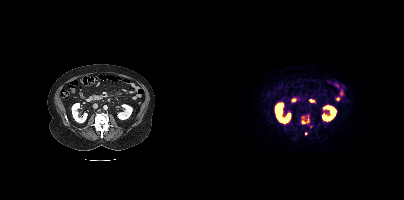
Left: CT. Right: PSMA PET, same axial level, [68Ga]Ga-PSMA-11 tracer. Acquired on Siemens Biograph mCT Flow 20. PET matrix 200×200, 4.1 mm in-plane voxel size.
Coordinates are pixels of the whole 404×200 image, on the PET (right) panel. PSMA-avid tumor lesion bounding boxes (partial; 2 more foci not listed):
| # | x0 | y0 | x1 | y1 |
|---|---|---|---|---|
| 1 | 301 | 118 | 309 | 124 |
Small PSMA-avid foci (2 to 4 PET voxels across) near (center x, center y): (306, 133); (310, 126).